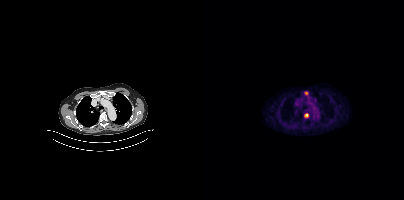
Coordinates are pixels of the whole 404×200 image, on the PET (right) panel. PSMA-avid tumor lesion bounding box (x1, y1, x2, y2): x1=304 y1=113 x2=308 y2=117. Small PSMA-avid focus (2 to 4 PET voxels across) near (center x, center y): (306, 93).